Technique: Paired axial CT (left) and PSMA PET (right), 18F-PSMA tracer.
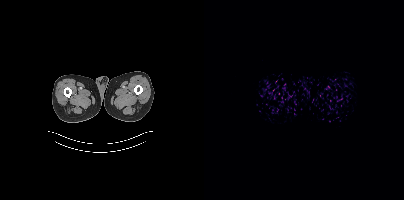
Findings: Negative for PSMA-avid disease on this slice.